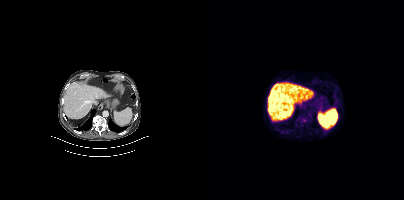
Paired axial CT (left) and PSMA PET (right), 18F-PSMA tracer. Acquired on Siemens Biograph mCT Flow 20. Slice 219 of 427. This slice has no annotated PSMA-avid lesion.